Technique: Left: CT. Right: PSMA PET, same axial level, 18F tracer. acquired on Siemens Biograph mCT Flow 20. slice position z = 405 mm. PET matrix 200×200, 4.1 mm in-plane voxel size.
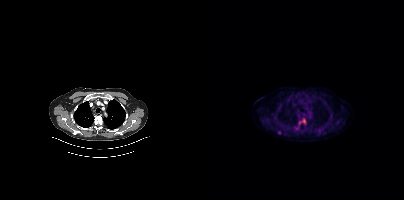
Findings: Coordinates are pixels of the whole 404×200 image, on the PET (right) panel. PSMA-avid tumor lesion bounding box (x0, y0)-(x1, y1): (299, 118)-(305, 124). Small PSMA-avid focus (2 to 4 PET voxels across) near (center x, center y): (279, 132).